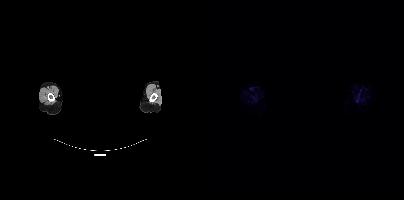
Technique: Paired axial CT (left) and PSMA PET (right), 18F tracer. slice 461 of 464.
Note: Face de-identified by blanking a block of the head.
Findings: Coordinates are pixels of the whole 404×200 image, on the PET (right) panel. PSMA-avid tumor lesion bounding box (x0, y0)-(x1, y1): (355, 99)-(359, 102).